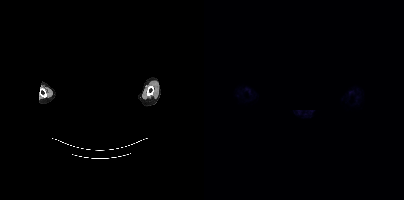
Negative for PSMA-avid disease on this slice. Left: CT. Right: PSMA PET, same axial level, [68Ga]Ga-PSMA-11 tracer. Acquired on Siemens Biograph mCT Flow 20. Slice position z = -868 mm. PET matrix 200×200, 4.1 mm in-plane voxel size. Face de-identified by blanking a block of the head.